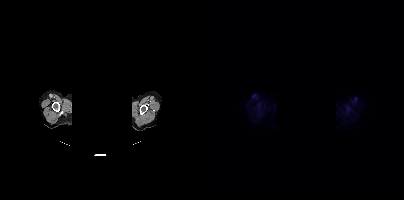
Findings: Coordinates are pixels of the whole 404×200 image, on the PET (right) panel. Small PSMA-avid focus (2 to 4 PET voxels across) near (center x, center y): (356, 99).
- de-identified by setting a box covering the face to black before release
- Two-panel axial: CT | PSMA PET, [18F]PSMA-1007 tracer